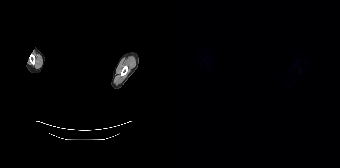
Paired axial CT (left) and PSMA PET (right), 18F-PSMA tracer. Slice position z = -874 mm. PET matrix 168×168, 4.1 mm in-plane voxel size. Head region blanked for anonymization (face removed). Negative for PSMA-avid disease on this slice.